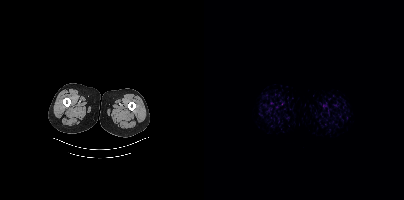
Technique: Paired axial CT (left) and PSMA PET (right), [18F]PSMA-1007 tracer.
Findings: No tumor lesions annotated on this slice.